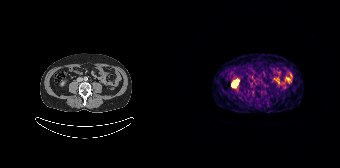
Left: CT. Right: PSMA PET, same axial level, 68Ga-PSMA tracer. Acquired on Siemens Biograph 64-4R TruePoint. Slice 82 of 195. PET matrix 168×168, 4.1 mm in-plane voxel size. Negative for PSMA-avid disease on this slice.